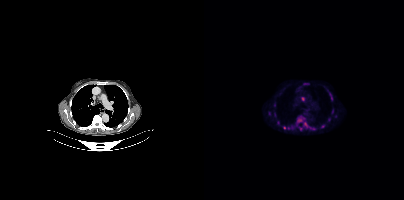
Coordinates are pixels of the whole 404×200 image, on the PET (right) panel. (showing 12 of 14 foci) PSMA-avid tumor lesion bounding boxes (x0,y0,x1,y1): [297,118,302,122] [329,93,332,99] [304,122,307,127]. Small PSMA-avid foci (2 to 4 PET voxels across) near (center x, center y): (302, 98) (284, 127) (269, 113) (274, 114) (274, 105) (322, 126) (300, 128) (288, 127) (332, 111).